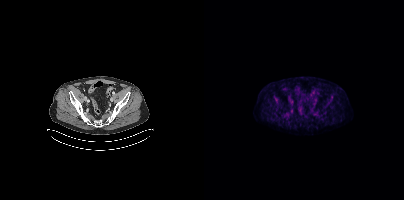
Coordinates are pixels of the whole 404×200 image, on the PET (right) panel. Small PSMA-avid focus (2 to 4 PET voxels across) near (center x, center y): (284, 88). Two-panel axial: CT | PSMA PET, [18F]PSMA-1007 tracer.